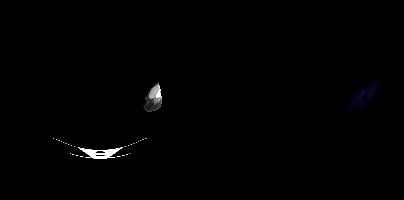
modality: PSMA PET/CT | tracer: 18F-PSMA | view: axial | de-identification: facial region redacted
No tumor lesions annotated on this slice.